modality: PSMA PET/CT | tracer: 18F-PSMA | view: axial
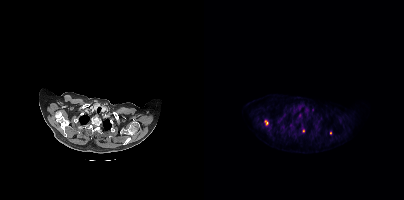
Coordinates are pixels of the whole 404×200 image, on the PET (right) panel. PSMA-avid tumor lesion bounding box (x0, y0)-(x1, y1): (265, 120)-(268, 124). Small PSMA-avid focus (2 to 4 PET voxels across) near (center x, center y): (303, 130).